Two-panel axial: CT | PSMA PET, [18F]PSMA-1007 tracer. Acquired on Siemens Biograph 64-4R TruePoint. Slice 9 of 165. PET matrix 168×168, 4.1 mm in-plane voxel size.
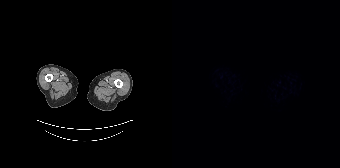
No PSMA-avid tumor lesions on this slice.